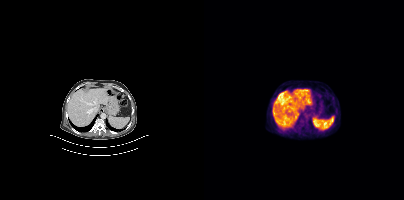
{"modality":"PSMA PET/CT","view":"axial","tracer":"[18F]PSMA-1007","image_size":[404,200],"boxes_on":"pet_panel","coord_format":"x0,y0,x1,y1","psma_avid_lesions":false}